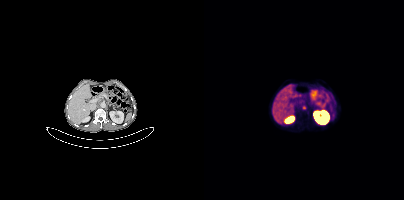
{"image_size":[404,200],"boxes_on":"pet_panel","coord_format":"x0,y0,x1,y1","lesion_bboxes":[[302,105,306,109]],"modality":"PSMA PET/CT","view":"axial","tracer":"68Ga-PSMA"}